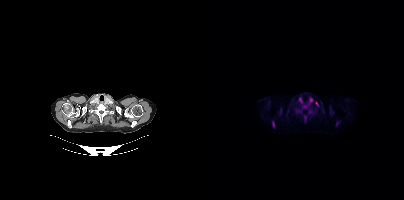
Coordinates are pixels of the whole 404×200 image, on the PET (right) panel. PSMA-avid tumor lesion bounding boxes:
| # | x0 | y0 | x1 | y1 |
|---|---|---|---|---|
| 1 | 272 | 121 | 274 | 127 |
| 2 | 336 | 122 | 338 | 126 |
Small PSMA-avid focus (2 to 4 PET voxels across) near (center x, center y): (316, 103).
Two-panel axial: CT | PSMA PET, [18F]PSMA-1007 tracer. Slice position z = -263 mm. PET matrix 200×200, 4.1 mm in-plane voxel size.